- Left: CT. Right: PSMA PET, same axial level, 18F tracer
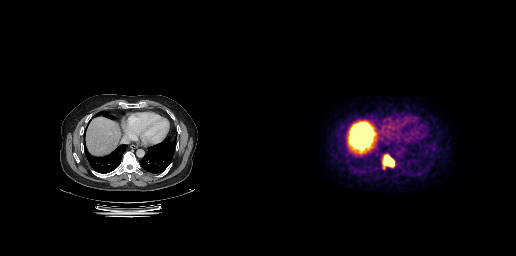
Findings: Coordinates are pixels of the whole 516×256 image, on the PET (right) panel. PSMA-avid tumor lesion bounding box (x0, y0)-(x1, y1): (382, 154)-(394, 169).